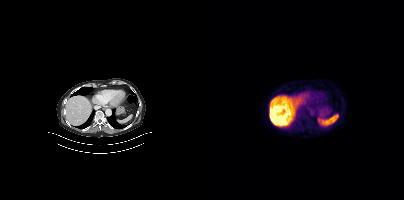
No tumor lesions annotated on this slice. Two-panel axial: CT | PSMA PET, [18F]PSMA-1007 tracer. Acquired on Siemens Biograph mCT Flow 20. Slice 243 of 423. PET matrix 200×200, 4.1 mm in-plane voxel size.